- Two-panel axial: CT | PSMA PET, [68Ga]Ga-PSMA-11 tracer
- acquired on GE Discovery 690
- PET matrix 256×256, 2.7 mm in-plane voxel size
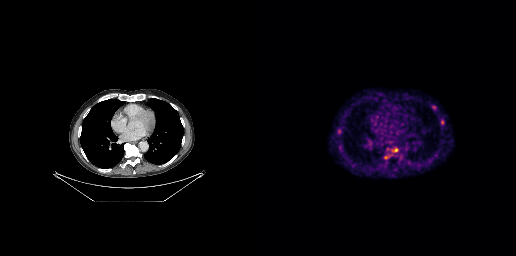
Findings: Coordinates are pixels of the whole 516×256 image, on the PET (right) panel. Small PSMA-avid foci (2 to 4 PET voxels across) near (center x, center y): (442, 121); (396, 150).